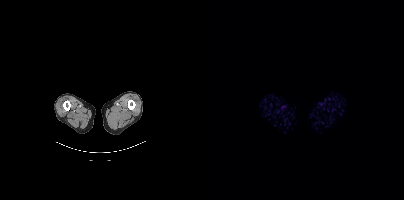
Paired axial CT (left) and PSMA PET (right), 18F-PSMA tracer. Slice 1 of 435. PET matrix 200×200, 4.1 mm in-plane voxel size. Negative for PSMA-avid disease on this slice.